- the head region is masked for de-identification
- Paired axial CT (left) and PSMA PET (right), [18F]PSMA-1007 tracer
- slice position z = -983 mm
- PET matrix 200×200, 4.1 mm in-plane voxel size
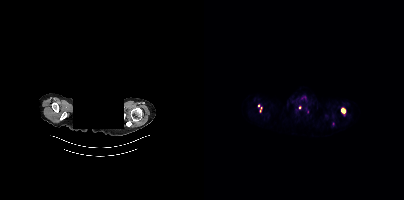
Findings: Coordinates are pixels of the whole 404×200 image, on the PET (right) panel. PSMA-avid tumor lesion bounding boxes (x0,y0,x1,y1): [341,107,345,114], [259,107,262,112]. Small PSMA-avid foci (2 to 4 PET voxels across) near (center x, center y): (258, 105), (299, 107).